- Left: CT. Right: PSMA PET, same axial level, [18F]PSMA-1007 tracer
- acquired on Siemens Biograph mCT Flow 20
- slice 340 of 415
- PET matrix 200×200, 4.1 mm in-plane voxel size
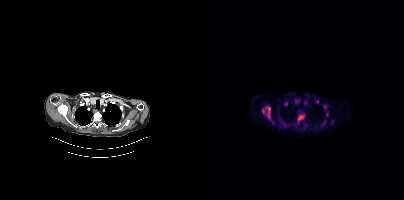
Findings: Coordinates are pixels of the whole 404×200 image, on the PET (right) panel. (showing 10 of 11 foci) PSMA-avid tumor lesion bounding boxes (x0,y0,x1,y1): [262,106,270,118], [281,120,288,126], [297,115,303,120], [320,120,326,126], [284,101,287,106], [326,111,328,116]. Small PSMA-avid foci (2 to 4 PET voxels across) near (center x, center y): (316, 101), (324, 107), (332, 121), (273, 122).